Paired axial CT (left) and PSMA PET (right), 18F-PSMA tracer. PET matrix 200×200, 4.1 mm in-plane voxel size.
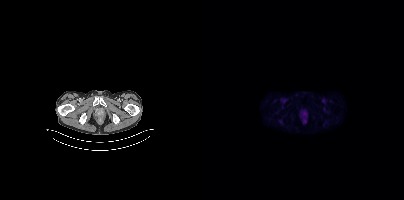
Coordinates are pixels of the whole 404×200 image, on the PET (right) panel. Small PSMA-avid focus (2 to 4 PET voxels across) near (center x, center y): (304, 121).